- Two-panel axial: CT | PSMA PET, 18F tracer
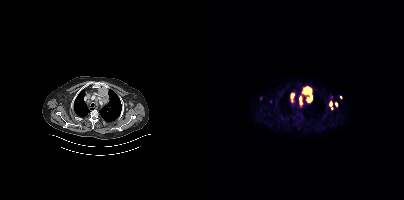
Findings: Coordinates are pixels of the whole 404×200 image, on the PET (right) panel. PSMA-avid tumor lesion bounding boxes (x0,y0,x1,y1): [302,86,312,102], [299,95,302,106], [290,93,294,102], [329,101,332,109], [335,102,337,106]. Small PSMA-avid foci (2 to 4 PET voxels across) near (center x, center y): (341, 97), (260, 97), (270, 101).